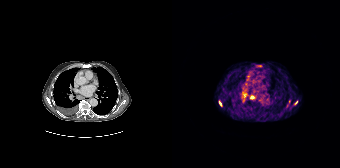
{"modality":"PSMA PET/CT","view":"axial","tracer":"[68Ga]Ga-PSMA-11","image_size":[340,168],"boxes_on":"pet_panel","coord_format":"x0,y0,x1,y1","partial":true,"lesion_bboxes":[[250,95,254,99],[219,101,221,105]],"small_foci_centers":[[295,102]]}